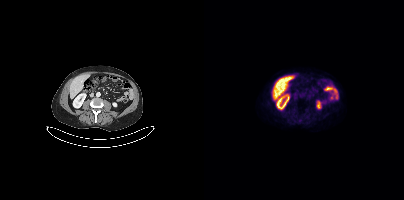
No tumor lesions annotated on this slice. Two-panel axial: CT | PSMA PET, 18F tracer. Slice 136 of 381.